Paired axial CT (left) and PSMA PET (right), 68Ga tracer. Acquired on Siemens Biograph 64-4R TruePoint. Slice 111 of 195. PET matrix 168×168, 4.1 mm in-plane voxel size.
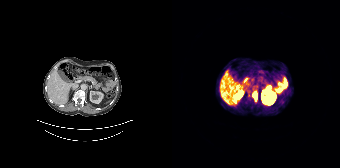
Coordinates are pixels of the whole 340×168 image, on the PET (right) panel. PSMA-avid tumor lesion bounding boxes:
| # | x0 | y0 | x1 | y1 |
|---|---|---|---|---|
| 1 | 253 | 92 | 256 | 100 |